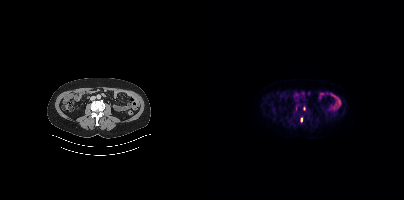
Findings: Coordinates are pixels of the whole 404×200 image, on the PET (right) panel. (showing 1 of 2 foci) Small PSMA-avid focus (2 to 4 PET voxels across) near (center x, center y): (301, 119).
- Paired axial CT (left) and PSMA PET (right), 18F-PSMA tracer
- acquired on Siemens Biograph mCT Flow 20
- slice position z = -788 mm
- PET matrix 200×200, 4.1 mm in-plane voxel size